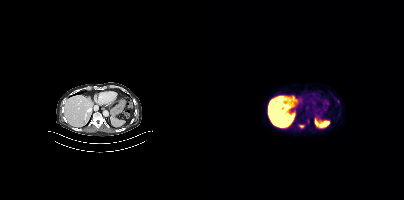
Left: CT. Right: PSMA PET, same axial level, [18F]PSMA-1007 tracer. PET matrix 200×200, 4.1 mm in-plane voxel size.
Coordinates are pixels of the whole 404×200 image, on the PET (right) panel. PSMA-avid tumor lesion bounding boxes:
| # | x0 | y0 | x1 | y1 |
|---|---|---|---|---|
| 1 | 299 | 125 | 304 | 128 |
Small PSMA-avid focus (2 to 4 PET voxels across) near (center x, center y): (338, 101).